- Two-panel axial: CT | PSMA PET, 68Ga tracer
- PET matrix 168×168, 4.1 mm in-plane voxel size
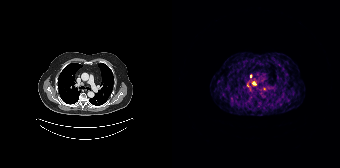
Findings: Coordinates are pixels of the whole 340×168 image, on the PET (right) panel. (showing 2 of 3 foci) Small PSMA-avid foci (2 to 4 PET voxels across) near (center x, center y): (254, 83); (250, 75).